modality: PSMA PET/CT | tracer: 18F | view: axial | PET matrix: 200×200
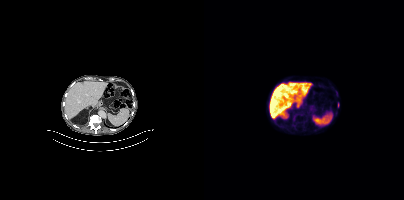
Coordinates are pixels of the whole 404×200 image, on the PET (right) panel. PSMA-avid tumor lesion bounding box (x1, y1, x2, y2): x1=338 y1=103 x2=339 y2=107.